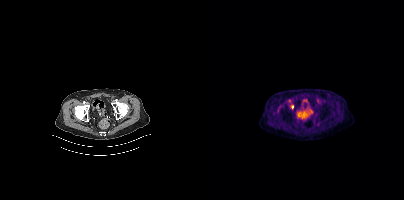
Findings: Only PSMA-avid lesion pieces thinner than 2 PET voxels on this slice (not listed).
Technique: Left: CT. Right: PSMA PET, same axial level, [18F]PSMA-1007 tracer. slice 89 of 397.